Two-panel axial: CT | PSMA PET, 18F-PSMA tracer. Acquired on Siemens Biograph mCT Flow 20. PET matrix 200×200, 4.1 mm in-plane voxel size.
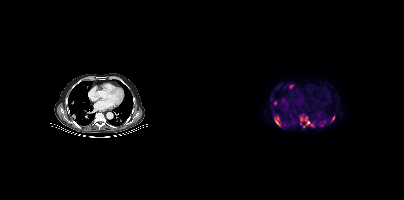
Coordinates are pixels of the whole 404×200 image, on the PET (right) panel. (showing 7 of 8 foci) PSMA-avid tumor lesion bounding boxes (x0, y0)-(x1, y1): (274, 117)-(279, 125); (304, 120)-(309, 127); (289, 85)-(293, 88); (311, 123)-(314, 127); (300, 118)-(304, 120). Small PSMA-avid foci (2 to 4 PET voxels across) near (center x, center y): (275, 102); (333, 118).